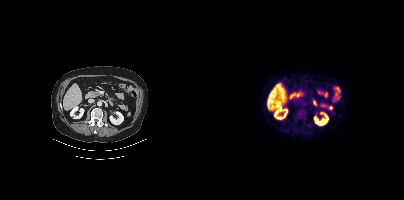
Negative for PSMA-avid disease on this slice. Paired axial CT (left) and PSMA PET (right), 18F tracer. Slice position z = -594 mm.